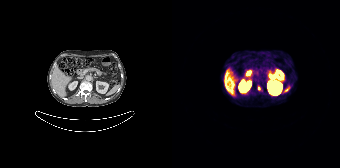
Only PSMA-avid lesion pieces thinner than 2 PET voxels on this slice (not listed).